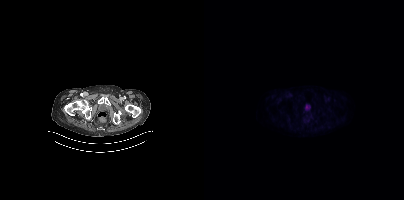
Negative for PSMA-avid disease on this slice.